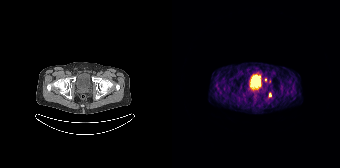
Coordinates are pixels of the whole 340×168 image, on the PET (right) panel. (showing 2 of 3 foci) PSMA-avid tumor lesion bounding box (x0, y0)-(x1, y1): (269, 92)-(271, 97). Small PSMA-avid focus (2 to 4 PET voxels across) near (center x, center y): (265, 79).